Left: CT. Right: PSMA PET, same axial level, 18F tracer. Slice 232 of 409. PET matrix 200×200, 4.1 mm in-plane voxel size.
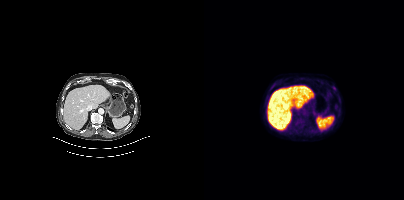
No PSMA-avid tumor lesions on this slice.